- Left: CT. Right: PSMA PET, same axial level, 18F tracer
- acquired on GE Discovery 690
- slice position z = -531 mm
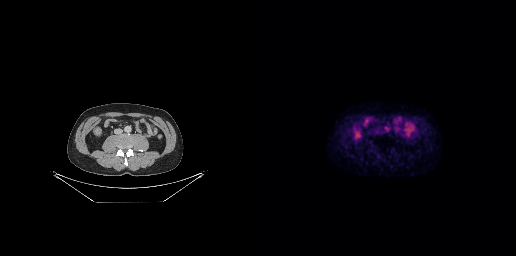
Findings: No tumor lesions annotated on this slice.